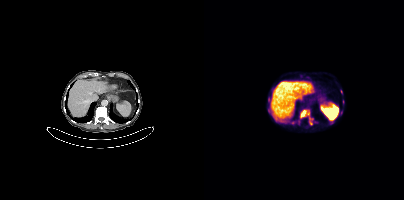
Paired axial CT (left) and PSMA PET (right), 18F tracer. Slice position z = 46 mm. Coordinates are pixels of the whole 404×200 image, on the PET (right) panel. PSMA-avid tumor lesion bounding box (x0, y0)-(x1, y1): (300, 110)-(312, 124).